- Two-panel axial: CT | PSMA PET, 18F-PSMA tracer
- slice position z = -1578 mm
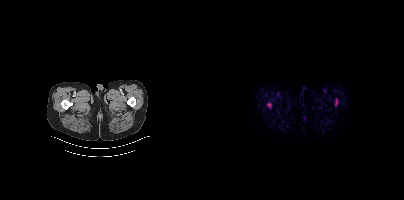
Findings: Coordinates are pixels of the whole 404×200 image, on the PET (right) panel. PSMA-avid tumor lesion bounding box (x0, y0)-(x1, y1): (267, 103)-(271, 107). Small PSMA-avid focus (2 to 4 PET voxels across) near (center x, center y): (336, 101).